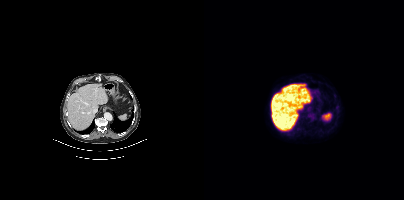
Negative for PSMA-avid disease on this slice. Left: CT. Right: PSMA PET, same axial level, 18F tracer. Acquired on Siemens Biograph mCT Flow 20.